Technique: Paired axial CT (left) and PSMA PET (right), 18F-PSMA tracer.
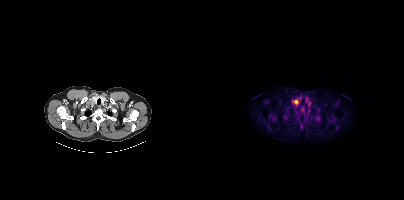
Findings: Coordinates are pixels of the whole 404×200 image, on the PET (right) panel. PSMA-avid tumor lesion bounding box (x1, y1, x2, y2): x1=293 y1=100 x2=298 y2=104.